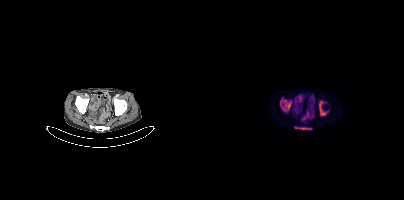
- Left: CT. Right: PSMA PET, same axial level, 18F-PSMA tracer
- acquired on Siemens Biograph mCT Flow 20
- slice 73 of 354
Findings: Coordinates are pixels of the whole 404×200 image, on the PET (right) panel. PSMA-avid tumor lesion bounding boxes (x0,y0,x1,y1): [280,98,291,111] [319,101,328,115] [294,126,312,129].